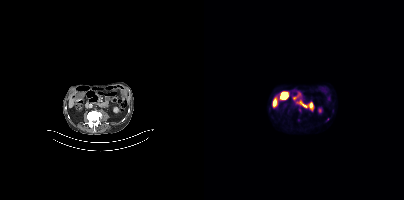
- Paired axial CT (left) and PSMA PET (right), [18F]PSMA-1007 tracer
- PET matrix 200×200, 4.1 mm in-plane voxel size
Findings: Coordinates are pixels of the whole 404×200 image, on the PET (right) panel. Small PSMA-avid focus (2 to 4 PET voxels across) near (center x, center y): (327, 119).